Technique: Two-panel axial: CT | PSMA PET, 18F-PSMA tracer. PET matrix 200×200, 4.1 mm in-plane voxel size.
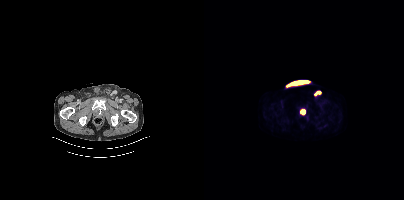
Findings: Coordinates are pixels of the whole 404×200 image, on the PET (right) panel. PSMA-avid tumor lesion bounding boxes (x0, y0)-(x1, y1): (300, 109)-(305, 114) | (314, 91)-(321, 95).